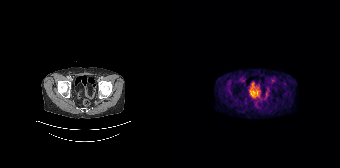
Technique: Two-panel axial: CT | PSMA PET, 68Ga tracer. slice position z = -1330 mm. PET matrix 168×168, 4.1 mm in-plane voxel size.
Findings: No tumor lesions annotated on this slice.